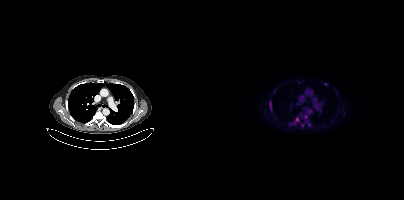
Left: CT. Right: PSMA PET, same axial level, 18F tracer. Slice 308 of 429. PET matrix 200×200, 4.1 mm in-plane voxel size.
Coordinates are pixels of the whole 404×200 image, on the PET (right) panel. PSMA-avid tumor lesion bounding boxes (partial; 2 more foci not listed):
| # | x0 | y0 | x1 | y1 |
|---|---|---|---|---|
| 1 | 270 | 102 | 271 | 109 |
Small PSMA-avid foci (2 to 4 PET voxels across) near (center x, center y): (296, 119); (325, 84).